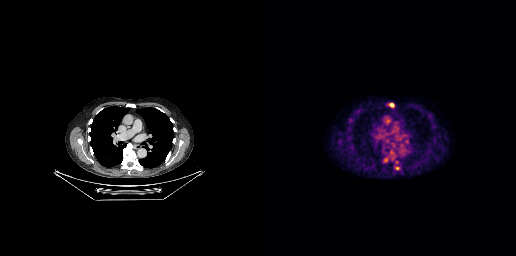
Technique: Left: CT. Right: PSMA PET, same axial level, 18F-PSMA tracer. PET matrix 256×256, 2.7 mm in-plane voxel size.
Findings: Coordinates are pixels of the whole 516×256 image, on the PET (right) panel. (showing 5 of 7 foci) PSMA-avid tumor lesion bounding boxes (x0,y0,x1,y1): [390,150,395,159]; [383,157,388,162]. Small PSMA-avid foci (2 to 4 PET voxels across) near (center x, center y): (391, 104); (397, 162); (387, 120).